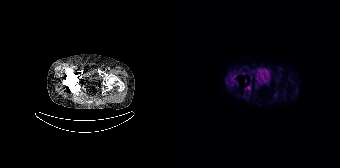
Technique: Paired axial CT (left) and PSMA PET (right), 18F tracer. PET matrix 168×168, 4.1 mm in-plane voxel size.
Findings: Negative for PSMA-avid disease on this slice.